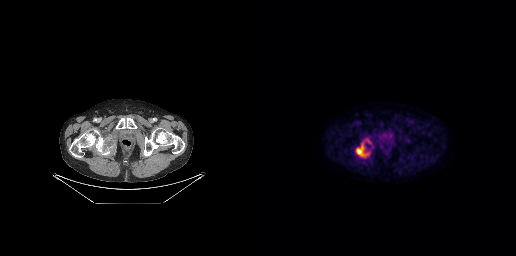
modality: PSMA PET/CT | tracer: 18F | view: axial | PET matrix: 256×256
Coordinates are pixels of the whole 516×256 image, on the PET (right) panel. PSMA-avid tumor lesion bounding box (x0, y0)-(x1, y1): (356, 138)-(371, 157).